Paired axial CT (left) and PSMA PET (right), 68Ga tracer. Acquired on Siemens Biograph 64-4R TruePoint. Slice position z = -678 mm. PET matrix 168×168, 4.1 mm in-plane voxel size.
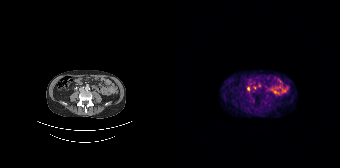
Coordinates are pixels of the whole 340×168 image, on the PET (right) panel. Small PSMA-avid foci (2 to 4 PET voxels across) near (center x, center y): (248, 88) / (259, 85) / (254, 87).